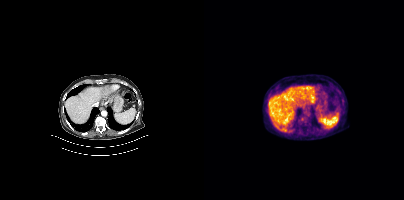
- Left: CT. Right: PSMA PET, same axial level, 18F-PSMA tracer
- slice position z = -1106 mm
- PET matrix 200×200, 4.1 mm in-plane voxel size
Findings: This slice has no annotated PSMA-avid lesion.